Technique: Left: CT. Right: PSMA PET, same axial level, [18F]PSMA-1007 tracer. slice position z = -380 mm. PET matrix 200×200, 4.1 mm in-plane voxel size.
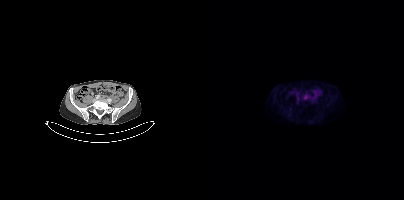
Findings: This slice has no annotated PSMA-avid lesion.